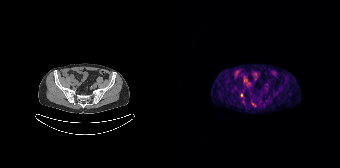
Paired axial CT (left) and PSMA PET (right), 68Ga-PSMA tracer. PET matrix 168×168, 4.1 mm in-plane voxel size. Coordinates are pixels of the whole 340×168 image, on the PET (right) panel. Small PSMA-avid foci (2 to 4 PET voxels across) near (center x, center y): (253, 104), (241, 95).